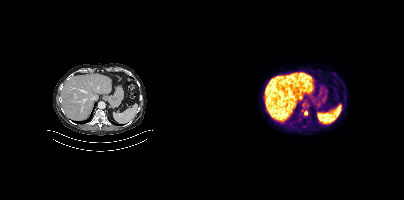
Coordinates are pixels of the whole 404×200 image, on the PET (right) panel. (showing 1 of 2 foci) PSMA-avid tumor lesion bounding box (x0, y0)-(x1, y1): (304, 111)-(307, 115).